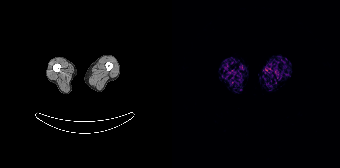
No PSMA-avid tumor lesions on this slice.
modality: PSMA PET/CT | tracer: 68Ga | view: axial